Two-panel axial: CT | PSMA PET, 68Ga-PSMA tracer. Acquired on Siemens Biograph mCT Flow 20. Slice 406 of 444. De-identified by setting a box covering the face to black before release.
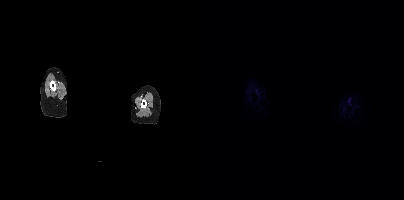
No PSMA-avid tumor lesions on this slice.